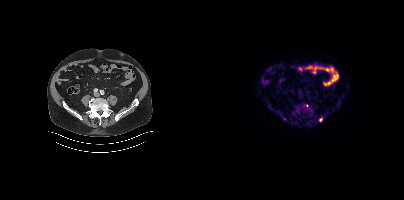
- Paired axial CT (left) and PSMA PET (right), 18F tracer
- acquired on Siemens Biograph mCT Flow 20
- slice position z = -694 mm
- PET matrix 200×200, 4.1 mm in-plane voxel size
Findings: Coordinates are pixels of the whole 404×200 image, on the PET (right) panel. Small PSMA-avid focus (2 to 4 PET voxels across) near (center x, center y): (320, 119).